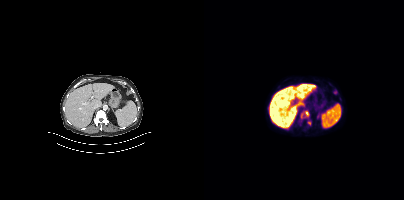
Left: CT. Right: PSMA PET, same axial level, 18F tracer. Slice 217 of 413. PET matrix 200×200, 4.1 mm in-plane voxel size. Coordinates are pixels of the whole 404×200 image, on the PET (right) panel. PSMA-avid tumor lesion bounding boxes (x1, y1, x2, y2): x1=301 y1=111 x2=309 y2=117; x1=307 y1=121 x2=311 y2=125.